Left: CT. Right: PSMA PET, same axial level, 68Ga-PSMA tracer. Slice position z = -566 mm.
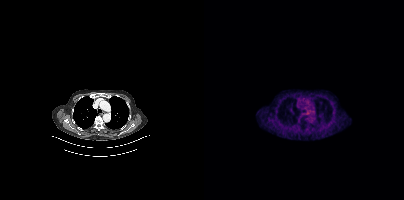
This slice has no annotated PSMA-avid lesion.